- Left: CT. Right: PSMA PET, same axial level, 18F-PSMA tracer
- acquired on Siemens Biograph mCT Flow 20
- PET matrix 200×200, 4.1 mm in-plane voxel size
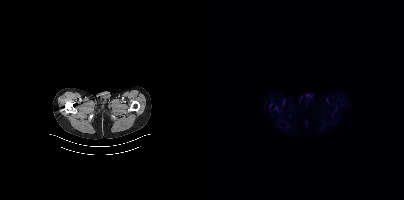
Findings: No tumor lesions annotated on this slice.